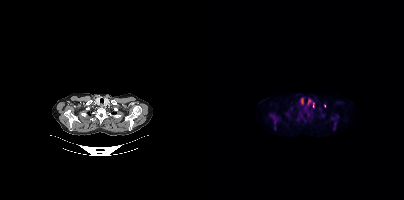
Coordinates are pixels of the whole 404×200 image, on the PET (right) panel. PSMA-avid tumor lesion bounding boxes (x0,y0,x1,y1): [270,114,277,124]; [333,122,336,129]; [334,115,338,119]; [313,103,314,107]. Small PSMA-avid foci (2 to 4 PET voxels across) near (center x, center y): (324, 106); (274, 127).